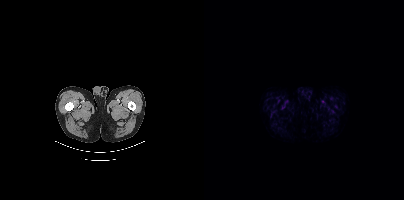
{"modality":"PSMA PET/CT","view":"axial","tracer":"18F","image_size":[404,200],"boxes_on":"pet_panel","coord_format":"x0,y0,x1,y1","psma_avid_lesions":false}